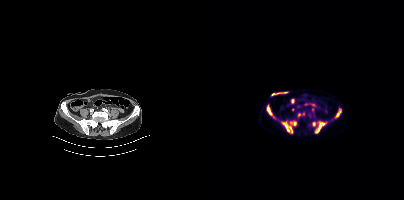
{"modality":"PSMA PET/CT","view":"axial","tracer":"[18F]PSMA-1007","image_size":[404,200],"boxes_on":"pet_panel","coord_format":"x0,y0,x1,y1","partial":true,"lesion_bboxes":[[281,121,296,133],[315,121,326,132],[266,104,274,117],[335,109,341,118]],"small_foci_centers":[[314,123],[299,114]]}